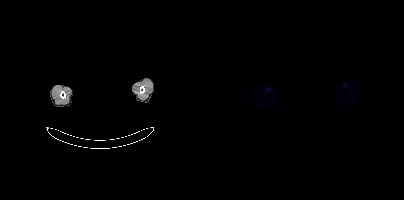
Negative for PSMA-avid disease on this slice. A rectangle over the head was blacked out to remove identifiable facial features. Paired axial CT (left) and PSMA PET (right), 68Ga tracer. PET matrix 200×200, 4.1 mm in-plane voxel size.